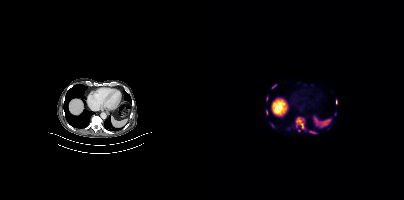
Findings: Coordinates are pixels of the whole 404×200 image, on the PET (right) panel. PSMA-avid tumor lesion bounding boxes (x0,y0,x1,y1): [295,117,304,129] [310,131,316,133] [336,99,337,103]. Small PSMA-avid foci (2 to 4 PET voxels across) near (center x, center y): (272, 125) (267, 99) (266, 112) (298, 130) (274, 86).
- Left: CT. Right: PSMA PET, same axial level, [18F]PSMA-1007 tracer
- PET matrix 200×200, 4.1 mm in-plane voxel size